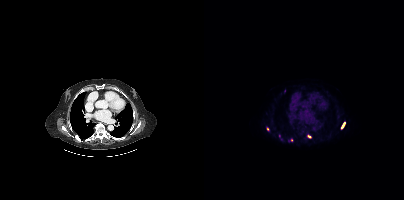
Paired axial CT (left) and PSMA PET (right), 18F-PSMA tracer.
Coordinates are pixels of the whole 404×200 image, on the PET (right) panel. PSMA-avid tumor lesion bounding boxes (partial; 1 more focus not listed):
| # | x0 | y0 | x1 | y1 |
|---|---|---|---|---|
| 1 | 307 | 134 | 311 | 138 |
| 2 | 341 | 122 | 345 | 128 |
Small PSMA-avid foci (2 to 4 PET voxels across) near (center x, center y): (267, 128); (291, 140).